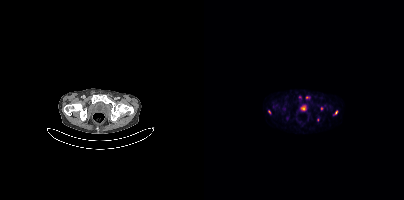
{"modality":"PSMA PET/CT","view":"axial","tracer":"68Ga","image_size":[404,200],"boxes_on":"pet_panel","coord_format":"x0,y0,x1,y1","partial":true,"lesion_bboxes":[],"small_foci_centers":[[307,97],[321,108],[269,112],[336,112]]}